Two-panel axial: CT | PSMA PET, [68Ga]Ga-PSMA-11 tracer. PET matrix 200×200, 4.1 mm in-plane voxel size.
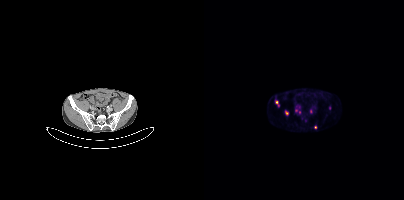
Coordinates are pixels of the whole 404×200 image, on the PET (right) panel. (showing 7 of 8 foci) PSMA-avid tumor lesion bounding box (x0, y0)-(x1, y1): (296, 106)-(300, 112). Small PSMA-avid foci (2 to 4 PET voxels across) near (center x, center y): (286, 112); (276, 101); (329, 107); (299, 112); (315, 127); (278, 105).